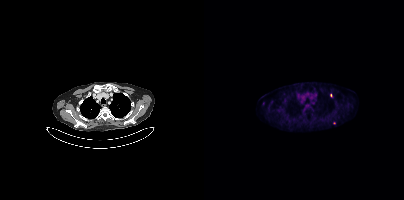
Only PSMA-avid lesion pieces thinner than 2 PET voxels on this slice (not listed).